Left: CT. Right: PSMA PET, same axial level, [68Ga]Ga-PSMA-11 tracer. Acquired on Siemens Biograph mCT Flow 20. Slice position z = -569 mm. PET matrix 200×200, 4.1 mm in-plane voxel size.
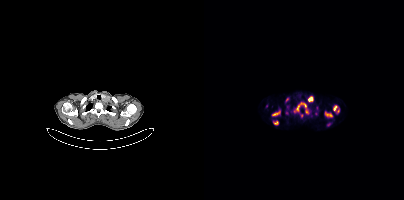
Coordinates are pixels of the whole 404×200 image, on the PET (right) panel. PSMA-avid tumor lesion bounding boxes (partial; 1 more focus not listed):
| # | x0 | y0 | x1 | y1 |
|---|---|---|---|---|
| 1 | 293 | 106 | 299 | 112 |
| 2 | 325 | 112 | 332 | 116 |
| 3 | 308 | 96 | 313 | 101 |
| 4 | 272 | 111 | 279 | 115 |
| 5 | 333 | 106 | 336 | 110 |
| 6 | 274 | 121 | 278 | 124 |
Small PSMA-avid foci (2 to 4 PET voxels across) near (center x, center y): (306, 111); (301, 115); (305, 105); (338, 111); (287, 99); (315, 113).